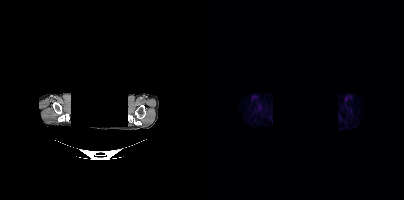
Negative for PSMA-avid disease on this slice. Left: CT. Right: PSMA PET, same axial level, 18F tracer. Acquired on Siemens Biograph mCT Flow 20. Slice position z = -231 mm. PET matrix 200×200, 4.1 mm in-plane voxel size. Privacy masking over the head, with the pixels inside a rectangle set to black.